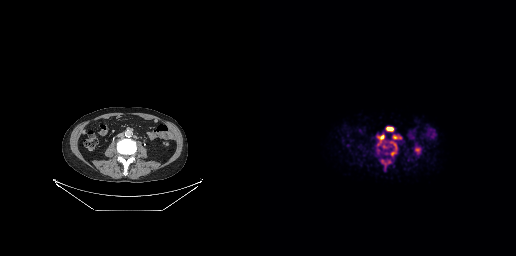
Coordinates are pixels of the whole 516×256 image, on the PET (right) panel. PSMA-avid tumor lesion bounding boxes (x0, y0)-(x1, y1): (392, 135)-(401, 139) / (377, 134)-(384, 141) / (390, 151)-(394, 156) / (387, 128)-(393, 131) / (394, 144)-(397, 150) / (380, 159)-(383, 163).
modality: PSMA PET/CT | tracer: 68Ga-PSMA | view: axial